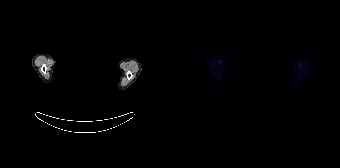
This slice has no annotated PSMA-avid lesion. Privacy masking over the head, with the pixels inside a rectangle set to black. Two-panel axial: CT | PSMA PET, 18F tracer. Acquired on Siemens Biograph 64-4R TruePoint.